Two-panel axial: CT | PSMA PET, 18F tracer. PET matrix 200×200, 4.1 mm in-plane voxel size.
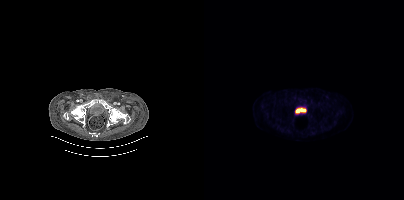
Negative for PSMA-avid disease on this slice.